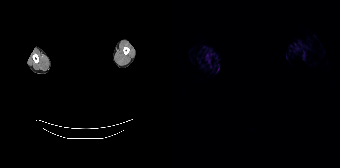
The head region is masked for de-identification. Left: CT. Right: PSMA PET, same axial level, 68Ga-PSMA tracer. No PSMA-avid tumor lesions on this slice.